Two-panel axial: CT | PSMA PET, 18F-PSMA tracer. Slice 56 of 415. PET matrix 200×200, 4.1 mm in-plane voxel size.
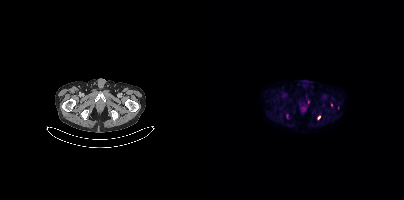
Coordinates are pixels of the whole 404×200 image, on the PET (right) panel. (showing 3 of 5 foci) Small PSMA-avid foci (2 to 4 PET voxels across) near (center x, center y): (319, 117) / (308, 102) / (331, 104).